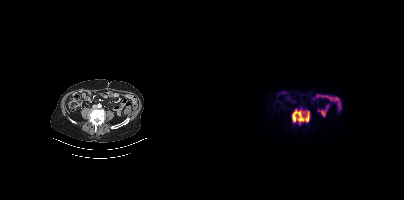
Coordinates are pixels of the whole 404×200 image, on the PET (right) panel. PSMA-avid tumor lesion bounding box (x0, y0)-(x1, y1): (291, 108)-(310, 125).